modality: PSMA PET/CT | tracer: 68Ga | view: axial
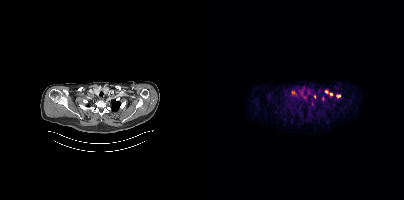
Coordinates are pixels of the whole 404×200 image, on the PET (right) panel. Small PSMA-avid foci (2 to 4 PET voxels across) near (center x, center y): (323, 98) | (293, 92) | (314, 96) | (331, 94) | (338, 95) | (326, 91).